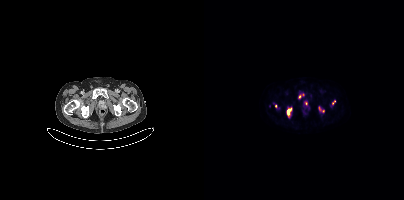
modality: PSMA PET/CT | tracer: 18F | view: axial
Coordinates are pixels of the whole 404×200 image, on the PET (right) panel. PSMA-avid tumor lesion bounding boxes (x0, y0)-(x1, y1): (287, 108)-(291, 116) / (319, 107)-(323, 112). Small PSMA-avid foci (2 to 4 PET voxels across) near (center x, center y): (299, 95) / (333, 101) / (306, 103) / (275, 106).